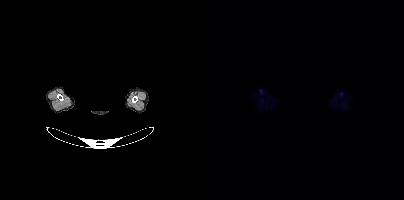
Two-panel axial: CT | PSMA PET, 18F-PSMA tracer. Acquired on Siemens Biograph mCT Flow 20. Privacy masking over the head, with the pixels inside a rectangle set to black. No PSMA-avid tumor lesions on this slice.